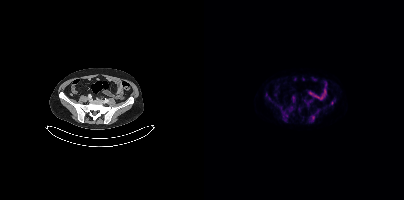
{"modality":"PSMA PET/CT","view":"axial","tracer":"18F-PSMA","image_size":[404,200],"boxes_on":"pet_panel","coord_format":"x0,y0,x1,y1","lesion_bboxes":[],"small_foci_centers":[[313,117],[332,102],[285,115]]}